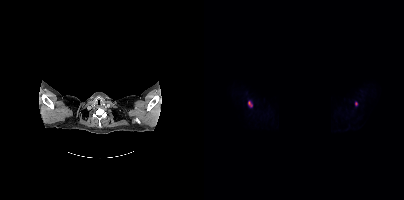
Any black rectangle here is a de-identification mask. Paired axial CT (left) and PSMA PET (right), 18F tracer. Acquired on Siemens Biograph mCT Flow 20. PET matrix 200×200, 4.1 mm in-plane voxel size. Coordinates are pixels of the whole 404×200 image, on the PET (right) panel. (showing 1 of 2 foci) PSMA-avid tumor lesion bounding box (x0, y0)-(x1, y1): (248, 101)-(252, 106).